Two-panel axial: CT | PSMA PET, [18F]PSMA-1007 tracer.
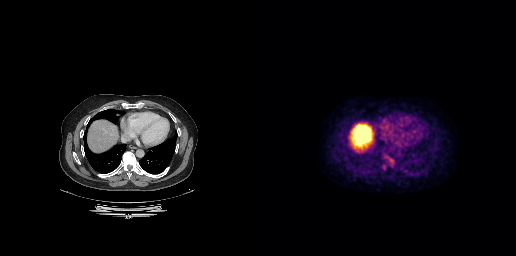
Only PSMA-avid lesion pieces thinner than 2 PET voxels on this slice (not listed).